- Paired axial CT (left) and PSMA PET (right), 18F tracer
- PET matrix 200×200, 4.1 mm in-plane voxel size
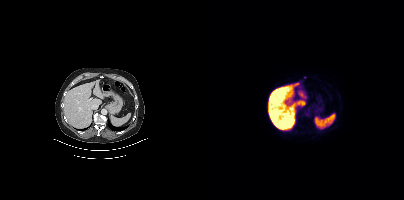
Findings: Coordinates are pixels of the whole 404×200 image, on the PET (right) panel. Small PSMA-avid focus (2 to 4 PET voxels across) near (center x, center y): (305, 77).